- Paired axial CT (left) and PSMA PET (right), 18F-PSMA tracer
- slice position z = -815 mm
- PET matrix 200×200, 4.1 mm in-plane voxel size
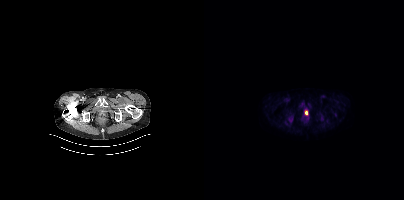
Findings: Coordinates are pixels of the whole 404×200 image, on the PET (right) panel. Small PSMA-avid focus (2 to 4 PET voxels across) near (center x, center y): (306, 112).